Left: CT. Right: PSMA PET, same axial level, 68Ga tracer. Acquired on Siemens Biograph 64-4R TruePoint.
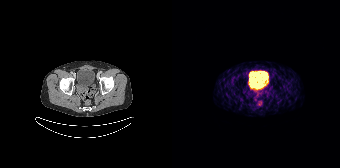
Negative for PSMA-avid disease on this slice.